- Paired axial CT (left) and PSMA PET (right), 18F-PSMA tracer
- acquired on Siemens Biograph mCT Flow 20
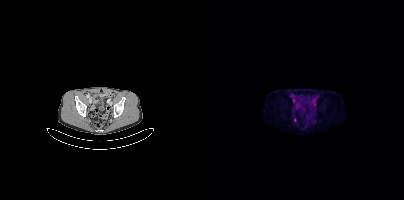
Findings: Coordinates are pixels of the whole 404×200 image, on the PET (right) panel. Small PSMA-avid focus (2 to 4 PET voxels across) near (center x, center y): (295, 120).